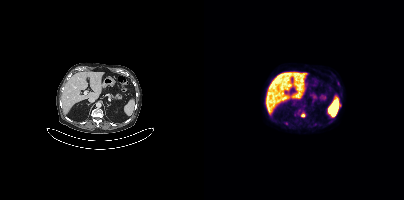
Coordinates are pixels of the whole 404×200 image, on the PET (right) panel. Small PSMA-avid foci (2 to 4 PET voxels across) near (center x, center y): (302, 115) | (298, 112). Two-panel axial: CT | PSMA PET, [18F]PSMA-1007 tracer. Acquired on Siemens Biograph mCT Flow 20. Slice 209 of 387. PET matrix 200×200, 4.1 mm in-plane voxel size.